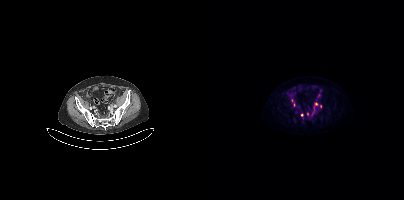
Findings: Coordinates are pixels of the whole 404×200 image, on the PET (right) panel. (showing 7 of 8 foci) PSMA-avid tumor lesion bounding box (x1, y1, x2, y2): x1=314 y1=102 x2=318 y2=104. Small PSMA-avid foci (2 to 4 PET voxels across) near (center x, center y): (302, 114) / (320, 106) / (294, 104) / (312, 113) / (307, 114) / (291, 100).
Technique: Two-panel axial: CT | PSMA PET, 18F tracer. acquired on Siemens Biograph mCT Flow 20. slice position z = -20 mm.